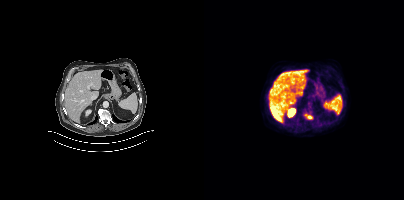
Two-panel axial: CT | PSMA PET, 18F tracer.
Coordinates are pixels of the whole 404×200 image, on the PET (right) panel. PSMA-avid tumor lesion bounding boxes:
| # | x0 | y0 | x1 | y1 |
|---|---|---|---|---|
| 1 | 304 | 114 | 312 | 119 |